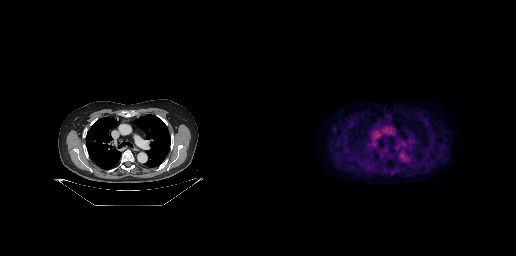
Left: CT. Right: PSMA PET, same axial level, 18F-PSMA tracer. Acquired on GE Discovery 690. Slice 203 of 263. This slice has no annotated PSMA-avid lesion.